Left: CT. Right: PSMA PET, same axial level, [18F]PSMA-1007 tracer. Slice position z = -793 mm.
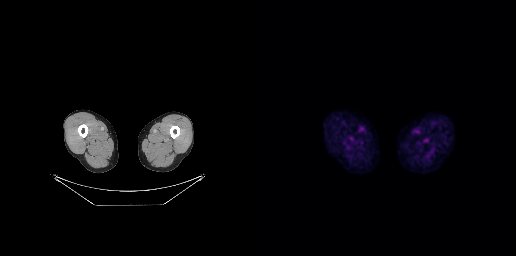
No PSMA-avid tumor lesions on this slice.